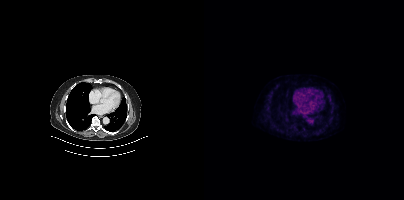
Findings: This slice has no annotated PSMA-avid lesion.
Technique: Left: CT. Right: PSMA PET, same axial level, 18F tracer. acquired on Siemens Biograph mCT Flow 20. slice position z = -438 mm.